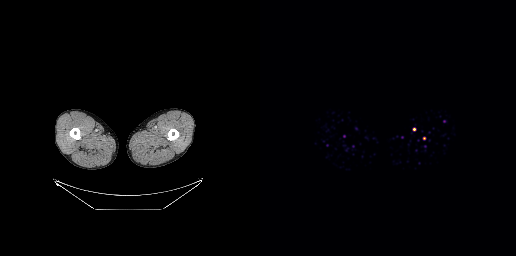
Left: CT. Right: PSMA PET, same axial level, 68Ga tracer. Slice 1 of 263. PET matrix 256×256, 2.7 mm in-plane voxel size. No PSMA-avid tumor lesions on this slice.